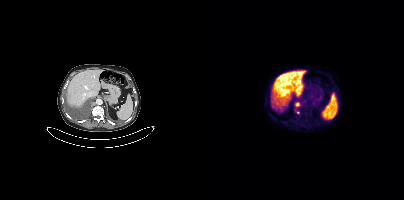
Technique: Left: CT. Right: PSMA PET, same axial level, 18F-PSMA tracer.
Findings: Coordinates are pixels of the whole 404×200 image, on the PET (right) panel. PSMA-avid tumor lesion bounding box (x1, y1, x2, y2): x1=295 y1=102 x2=299 y2=106. Small PSMA-avid focus (2 to 4 PET voxels across) near (center x, center y): (298, 112).